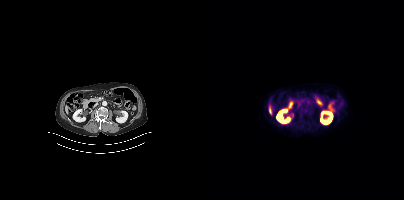
No PSMA-avid tumor lesions on this slice.
modality: PSMA PET/CT | tracer: [18F]PSMA-1007 | view: axial | PET matrix: 200×200